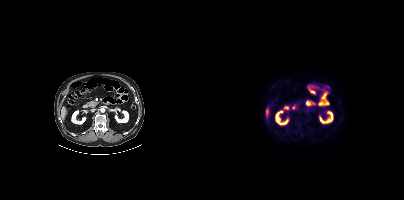
modality: PSMA PET/CT | tracer: [18F]PSMA-1007 | view: axial | PET matrix: 200×200
This slice has no annotated PSMA-avid lesion.